Paired axial CT (left) and PSMA PET (right), 68Ga tracer. Acquired on GE Discovery 690.
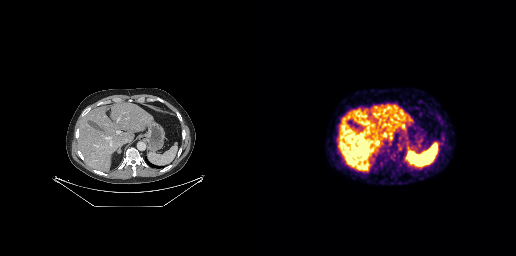
Negative for PSMA-avid disease on this slice.